Technique: Paired axial CT (left) and PSMA PET (right), [18F]PSMA-1007 tracer.
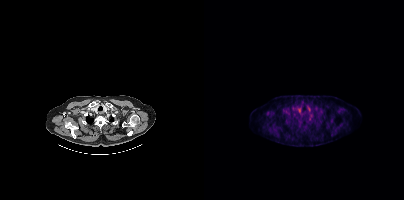
Findings: Coordinates are pixels of the whole 404×200 image, on the PET (right) panel. Small PSMA-avid focus (2 to 4 PET voxels across) near (center x, center y): (310, 119).